Paired axial CT (left) and PSMA PET (right), [18F]PSMA-1007 tracer. De-identified by setting a box covering the face to black before release.
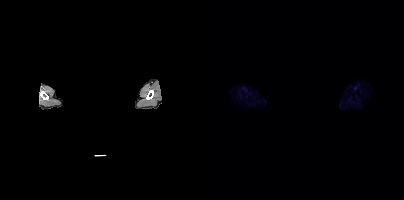
This slice has no annotated PSMA-avid lesion.